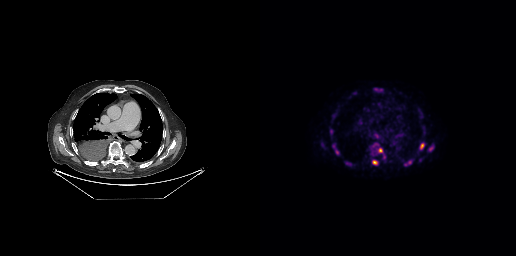
{"modality":"PSMA PET/CT","view":"axial","tracer":"[18F]PSMA-1007","image_size":[516,256],"boxes_on":"pet_panel","coord_format":"x0,y0,x1,y1","partial":true,"lesion_bboxes":[[372,160,377,164],[420,143,424,149],[345,162,351,165],[378,148,382,152],[335,149,339,154]],"small_foci_centers":[[331,131],[333,146],[430,148]]}